Paired axial CT (left) and PSMA PET (right), 18F-PSMA tracer. Face de-identified by blanking a block of the head.
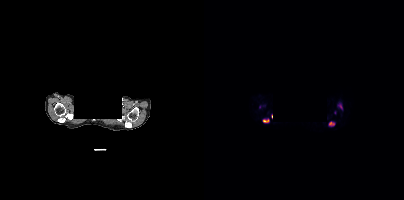
Coordinates are pixels of the whole 404×200 image, on the PET (right) panel. PSMA-avid tumor lesion bounding boxes (partial; 2 more foci not listed):
| # | x0 | y0 | x1 | y1 |
|---|---|---|---|---|
| 1 | 262 | 118 | 269 | 123 |
| 2 | 338 | 103 | 342 | 109 |
| 3 | 329 | 122 | 334 | 125 |